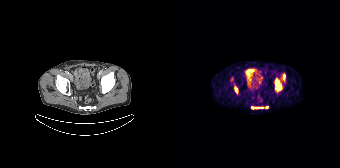
Coordinates are pixels of the whole 340×168 image, on the PET (right) panel. PSMA-avid tumor lesion bounding boxes (partial; 1 more focus not listed):
| # | x0 | y0 | x1 | y1 |
|---|---|---|---|---|
| 1 | 275 | 78 | 282 | 91 |
| 2 | 251 | 106 | 263 | 109 |
| 3 | 234 | 85 | 237 | 93 |
| 4 | 283 | 74 | 285 | 80 |
Paired axial CT (left) and PSMA PET (right), 68Ga-PSMA tracer. Acquired on Siemens Biograph 64-4R TruePoint.